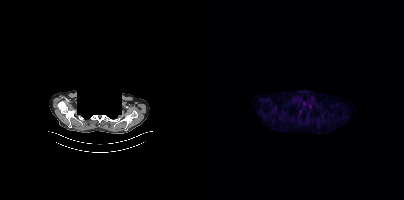
The head region is masked for de-identification. Left: CT. Right: PSMA PET, same axial level, 18F-PSMA tracer. Acquired on Siemens Biograph mCT Flow 20. Slice 330 of 389. Coordinates are pixels of the whole 404×200 image, on the PET (right) panel. (showing 1 of 2 foci) Small PSMA-avid focus (2 to 4 PET voxels across) near (center x, center y): (300, 111).